- Left: CT. Right: PSMA PET, same axial level, 68Ga tracer
- slice 82 of 195
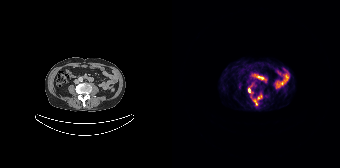
Findings: Coordinates are pixels of the whole 340×168 image, on the PET (right) panel. (showing 2 of 3 foci) Small PSMA-avid foci (2 to 4 PET voxels across) near (center x, center y): (249, 90), (258, 97).